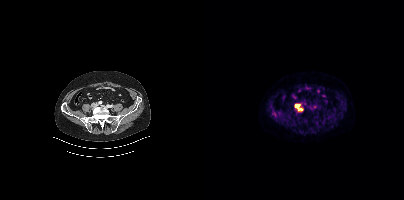
Technique: Two-panel axial: CT | PSMA PET, 18F-PSMA tracer. acquired on Siemens Biograph mCT Flow 20. slice 133 of 454. PET matrix 200×200, 4.1 mm in-plane voxel size.
Findings: Coordinates are pixels of the whole 404×200 image, on the PET (right) panel. PSMA-avid tumor lesion bounding box (x1, y1, x2, y2): x1=295 y1=104 x2=299 y2=107.